modality: PSMA PET/CT | tracer: 18F | view: axial
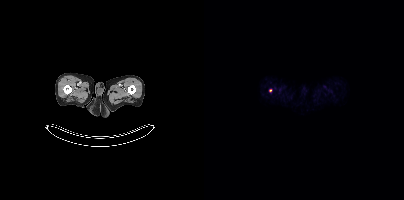
Coordinates are pixels of the whole 404×200 image, on the PET (right) panel. Small PSMA-avid focus (2 to 4 PET voxels across) near (center x, center y): (270, 90).